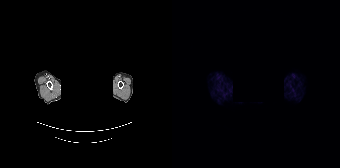
{"modality":"PSMA PET/CT","view":"axial","tracer":"68Ga-PSMA","image_size":[340,168],"boxes_on":"pet_panel","coord_format":"x0,y0,x1,y1","psma_avid_lesions":false,"deidentification":"rectangular block over head set to black"}